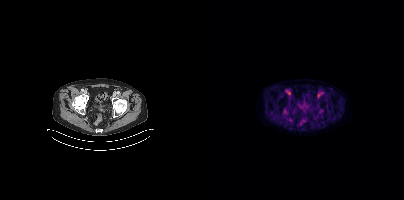
Coordinates are pixels of the whole 404×200 image, on the PET (right) panel. Small PSMA-avid focus (2 to 4 PET voxels across) near (center x, center y): (284, 110).